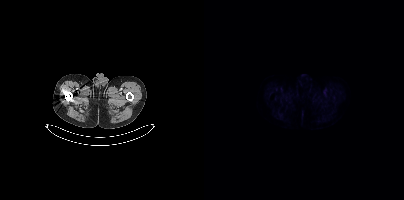
No tumor lesions annotated on this slice. Paired axial CT (left) and PSMA PET (right), [18F]PSMA-1007 tracer. Slice position z = -316 mm. PET matrix 200×200, 4.1 mm in-plane voxel size.